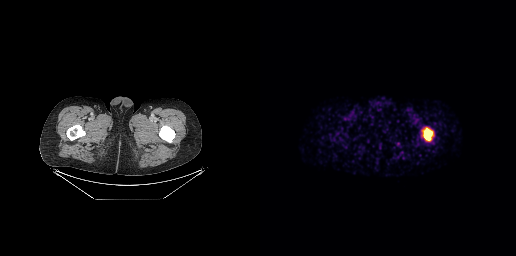
Technique: Paired axial CT (left) and PSMA PET (right), 68Ga-PSMA tracer. PET matrix 256×256, 2.7 mm in-plane voxel size.
Findings: Coordinates are pixels of the whole 516×256 image, on the PET (right) panel. PSMA-avid tumor lesion bounding box (x1, y1, x2, y2): x1=422 y1=127 x2=433 y2=141.